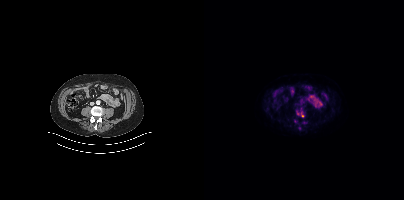
Coordinates are pixels of the whole 404×200 image, on the PET (right) panel. (showing 2 of 3 foci) PSMA-avid tumor lesion bounding box (x0,y0,x1,y1): [296,111,299,115]. Small PSMA-avid focus (2 to 4 PET voxels across) near (center x, center y): (302, 115).